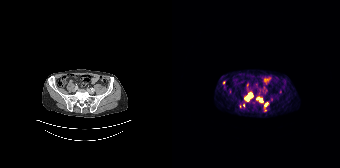
- Left: CT. Right: PSMA PET, same axial level, 68Ga-PSMA tracer
- slice 71 of 195
Findings: Coordinates are pixels of the whole 340×168 image, on the PET (right) panel. (showing 6 of 7 foci) PSMA-avid tumor lesion bounding boxes (x1, y1, x2, y2): x1=245 y1=93 x2=252 y2=100 | x1=243 y1=103 x2=244 y2=107. Small PSMA-avid foci (2 to 4 PET voxels across) near (center x, center y): (261, 100) | (266, 104) | (240, 106) | (257, 98).